modality: PSMA PET/CT | tracer: 18F | view: axial | de-identification: facial region redacted
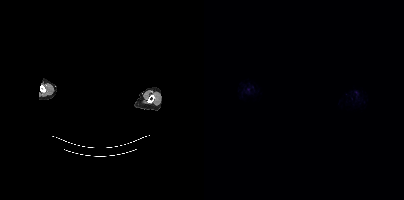
This slice has no annotated PSMA-avid lesion.